- the face region was removed for patient privacy by blanking a rectangle over the head
- Two-panel axial: CT | PSMA PET, [18F]PSMA-1007 tracer
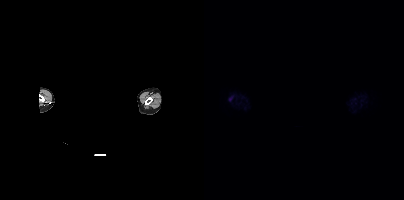
Findings: This slice has no annotated PSMA-avid lesion.